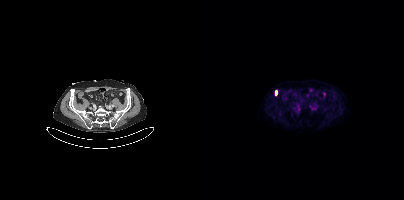
Coordinates are pixels of the whole 404×200 image, on the PET (right) panel. PSMA-avid tumor lesion bounding box (x0, y0)-(x1, y1): (275, 90)-(277, 95). Left: CT. Right: PSMA PET, same axial level, 18F tracer. PET matrix 200×200, 4.1 mm in-plane voxel size.